modality: PSMA PET/CT | tracer: 68Ga | view: axial | PET matrix: 256×256
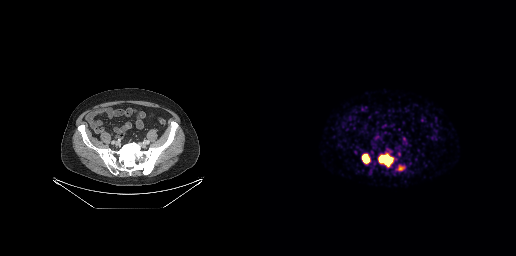
Coordinates are pixels of the whole 516×256 image, on the PET (right) panel. (showing 2 of 3 foci) PSMA-avid tumor lesion bounding boxes (x0,y0,x1,y1): [379,154,393,166] [362,154,369,162].